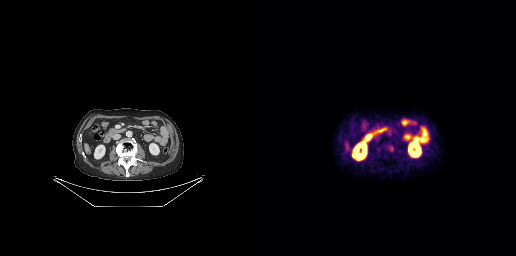
Coordinates are pixels of the whole 516×256 image, on the PET (right) panel. Small PSMA-avid focus (2 to 4 PET voxels across) near (center x, center y): (391, 148).